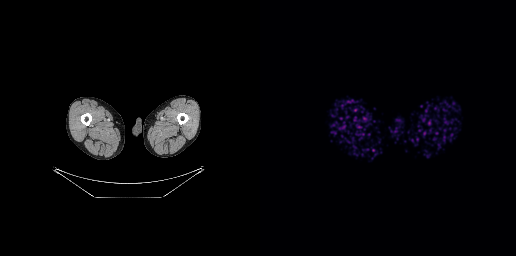
Left: CT. Right: PSMA PET, same axial level, [68Ga]Ga-PSMA-11 tracer. Negative for PSMA-avid disease on this slice.